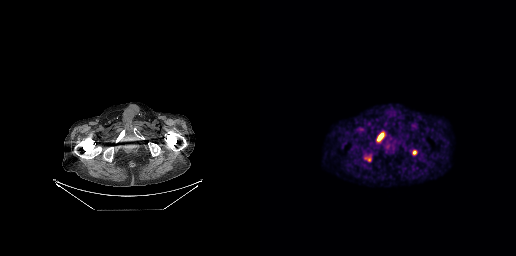
{"modality":"PSMA PET/CT","view":"axial","tracer":"[18F]PSMA-1007","image_size":[516,256],"boxes_on":"pet_panel","coord_format":"x0,y0,x1,y1","lesion_bboxes":[[377,133,383,141]],"small_foci_centers":[[414,152]]}